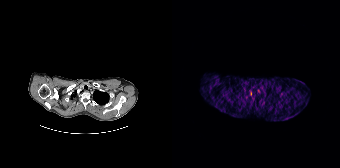
{"modality":"PSMA PET/CT","view":"axial","tracer":"68Ga-PSMA","image_size":[340,168],"boxes_on":"pet_panel","coord_format":"x0,y0,x1,y1","psma_avid_lesions":false}